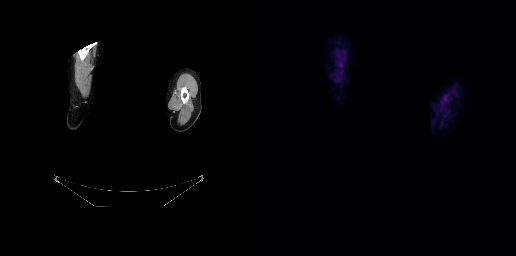
Face de-identified by blanking a block of the head.
No PSMA-avid tumor lesions on this slice.